Paired axial CT (left) and PSMA PET (right), [18F]PSMA-1007 tracer.
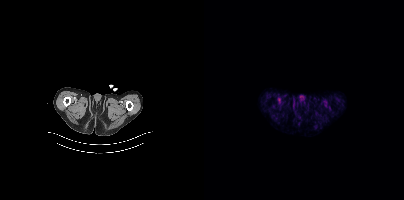
No tumor lesions annotated on this slice.